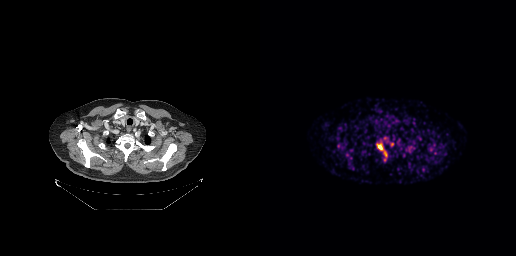
Technique: Paired axial CT (left) and PSMA PET (right), 68Ga-PSMA tracer. acquired on GE Discovery 690. slice 217 of 263. PET matrix 256×256, 2.7 mm in-plane voxel size.
Findings: Coordinates are pixels of the whole 516×256 image, on the PET (right) panel. (showing 5 of 7 foci) PSMA-avid tumor lesion bounding box (x1, y1, x2, y2): x1=376 y1=142 x2=387 y2=157. Small PSMA-avid foci (2 to 4 PET voxels across) near (center x, center y): (392, 144) | (384, 159) | (384, 137) | (338, 145).